Paired axial CT (left) and PSMA PET (right), 18F tracer.
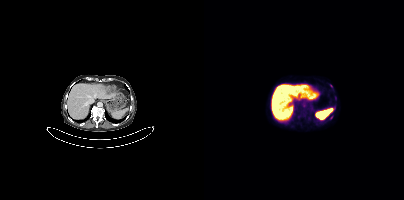
This slice has no annotated PSMA-avid lesion.